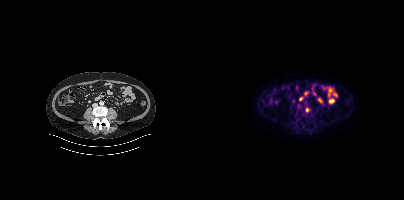
- Paired axial CT (left) and PSMA PET (right), 18F-PSMA tracer
- slice position z = -557 mm
- PET matrix 200×200, 4.1 mm in-plane voxel size
Findings: Coordinates are pixels of the whole 404×200 image, on the PET (right) panel. Small PSMA-avid focus (2 to 4 PET voxels across) near (center x, center y): (307, 109).